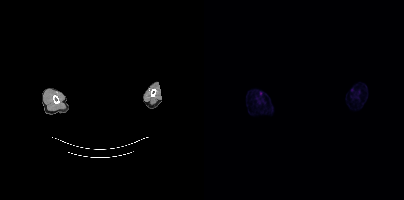
Head region blanked for anonymization (face removed).
This slice has no annotated PSMA-avid lesion.